- Paired axial CT (left) and PSMA PET (right), 18F tracer
- acquired on Siemens Biograph mCT Flow 20
- slice 48 of 417
- PET matrix 200×200, 4.1 mm in-plane voxel size
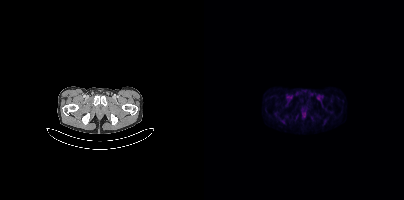
Findings: No PSMA-avid tumor lesions on this slice.